- Two-panel axial: CT | PSMA PET, 18F tracer
- slice position z = -1324 mm
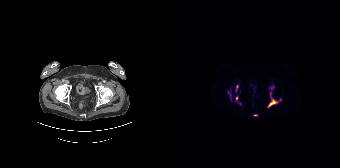
Findings: Coordinates are pixels of the whole 340×168 image, on the PET (right) panel. (showing 7 of 11 foci) PSMA-avid tumor lesion bounding boxes (x1, y1, x2, y2): x1=267 y1=97 x2=278 y2=107 | x1=236 y1=85 x2=238 y2=91 | x1=236 y1=96 x2=238 y2=100 | x1=228 y1=91 x2=230 y2=96. Small PSMA-avid foci (2 to 4 PET voxels across) near (center x, center y): (255, 115) | (270, 93) | (280, 99).